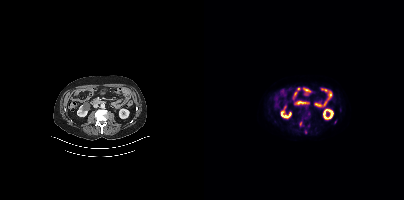
{"modality":"PSMA PET/CT","view":"axial","tracer":"18F-PSMA","image_size":[404,200],"boxes_on":"pet_panel","coord_format":"x0,y0,x1,y1","lesion_bboxes":[],"small_foci_centers":[[305,131],[308,125],[335,121],[300,123]]}